modality: PSMA PET/CT | tracer: 18F | view: axial | PET matrix: 200×200 | deidentification: head region blacked out before release
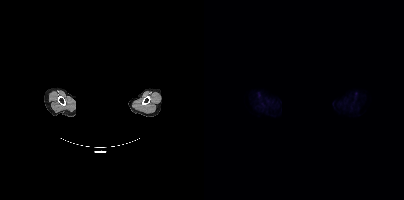
This slice has no annotated PSMA-avid lesion.